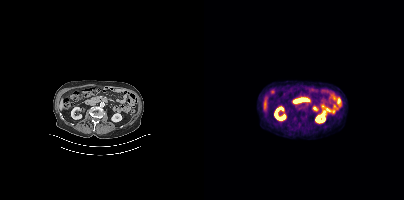
- Two-panel axial: CT | PSMA PET, 18F tracer
- slice 173 of 377
Findings: Negative for PSMA-avid disease on this slice.